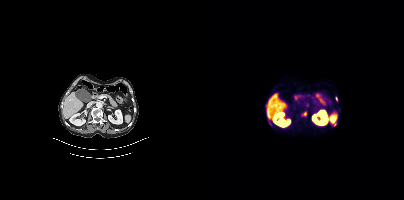
Coordinates are pixels of the whole 404×200 image, on the PET (right) panel. Small PSMA-avid foci (2 to 4 PET voxels across) near (center x, center y): (334, 124), (305, 113), (270, 123), (336, 98), (269, 119).